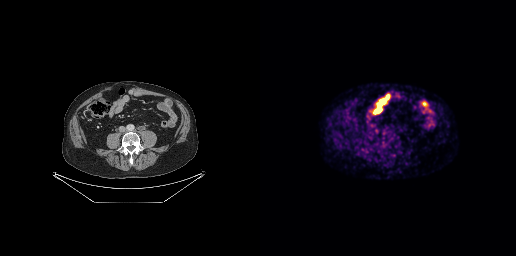
This slice has no annotated PSMA-avid lesion.